modality: PSMA PET/CT | tracer: [18F]PSMA-1007 | view: axial
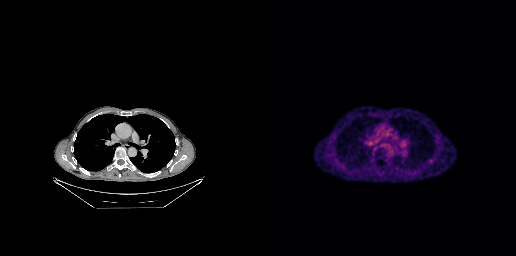
Coordinates are pixels of the whole 516×256 image, on the PET (right) panel. Small PSMA-avid focus (2 to 4 PET voxels across) near (center x, center y): (430, 160).